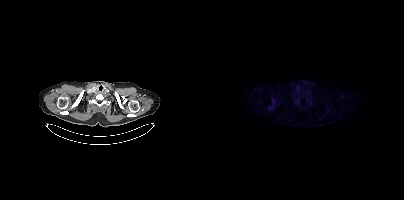
Findings: This slice has no annotated PSMA-avid lesion.
- Paired axial CT (left) and PSMA PET (right), 18F-PSMA tracer
- PET matrix 200×200, 4.1 mm in-plane voxel size